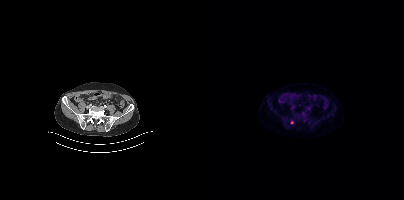
{"modality":"PSMA PET/CT","view":"axial","tracer":"18F-PSMA","image_size":[404,200],"boxes_on":"pet_panel","coord_format":"x0,y0,x1,y1","lesion_bboxes":[],"small_foci_centers":[[292,122]]}